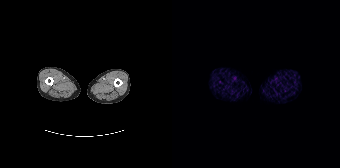
No PSMA-avid tumor lesions on this slice. Paired axial CT (left) and PSMA PET (right), 68Ga-PSMA tracer.